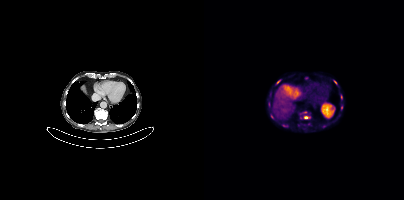
Coordinates are pixels of the whole 404×200 image, on the PET (right) panel. (showing 6 of 7 foci) PSMA-avid tumor lesion bounding box (x1, y1, x2, y2): x1=304 y1=116 x2=309 y2=118. Small PSMA-avid foci (2 to 4 PET voxels across) near (center x, center y): (278, 81) | (341, 96) | (341, 107) | (335, 81) | (271, 116).